Left: CT. Right: PSMA PET, same axial level, 18F tracer. Acquired on Siemens Biograph 64-4R TruePoint. Slice position z = -1318 mm. PET matrix 168×168, 4.1 mm in-plane voxel size.
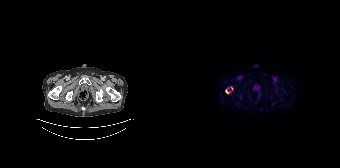
Coordinates are pixels of the whole 340×168 image, on the PET (right) panel. PSMA-avid tumor lesion bounding box (x1, y1, x2, y2): x1=225 y1=89 x2=229 y2=93. Small PSMA-avid focus (2 to 4 PET voxels across) near (center x, center y): (231, 88).